- Paired axial CT (left) and PSMA PET (right), 18F-PSMA tracer
- PET matrix 168×168, 4.1 mm in-plane voxel size
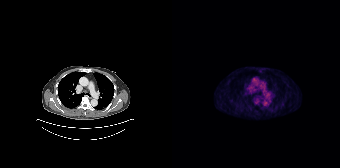
Findings: Coordinates are pixels of the whole 340×168 image, on the PET (right) panel. Small PSMA-avid focus (2 to 4 PET voxels across) near (center x, center y): (256, 100).